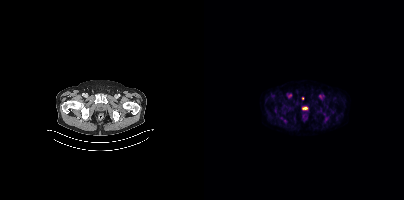
Coordinates are pixels of the whole 404×200 image, on the PET (right) panel. (showing 4 of 6 foci) PSMA-avid tumor lesion bounding box (x0, y0)-(x1, y1): (324, 117)-(328, 122). Small PSMA-avid foci (2 to 4 PET voxels across) near (center x, center y): (284, 120) / (275, 110) / (273, 95).